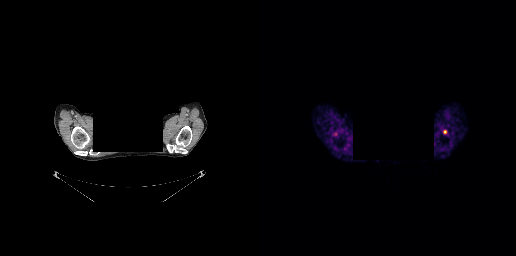
Findings: Coordinates are pixels of the whole 516×256 image, on the PET (right) panel. Small PSMA-avid focus (2 to 4 PET voxels across) near (center x, center y): (445, 131).
- Left: CT. Right: PSMA PET, same axial level, [68Ga]Ga-PSMA-11 tracer
- acquired on GE Discovery 690
- PET matrix 256×256, 2.7 mm in-plane voxel size
- head region blanked for anonymization (face removed)